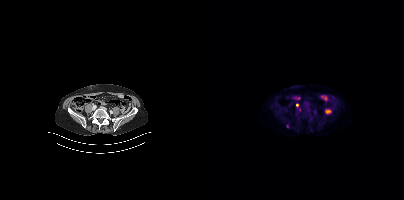
Coordinates are pixels of the whole 404×200 image, on the PET (right) panel. Small PSMA-avid focus (2 to 4 PET voxels across) near (center x, center y): (296, 104).
modality: PSMA PET/CT | tracer: 18F | view: axial | PET matrix: 200×200